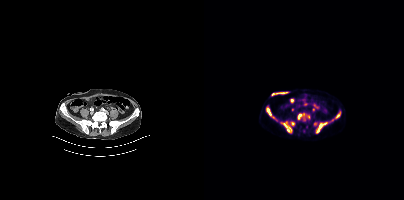
Findings: Coordinates are pixels of the whole 404×200 image, on the PET (right) panel. PSMA-avid tumor lesion bounding boxes (x0, y0)-(x1, y1): (281, 121)-(294, 132) | (316, 122)-(327, 132) | (266, 107)-(274, 118) | (297, 113)-(304, 119) | (335, 112)-(340, 118). Small PSMA-avid foci (2 to 4 PET voxels across) near (center x, center y): (308, 117) | (332, 119) | (314, 123).
Technique: Left: CT. Right: PSMA PET, same axial level, [18F]PSMA-1007 tracer. PET matrix 200×200, 4.1 mm in-plane voxel size.